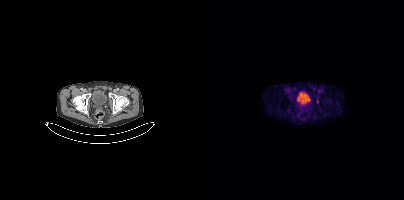
Left: CT. Right: PSMA PET, same axial level, 18F-PSMA tracer. Acquired on Siemens Biograph mCT Flow 20. Slice 69 of 417. Coordinates are pixels of the whole 404×200 image, on the PET (right) panel. Small PSMA-avid focus (2 to 4 PET voxels across) near (center x, center y): (317, 101).